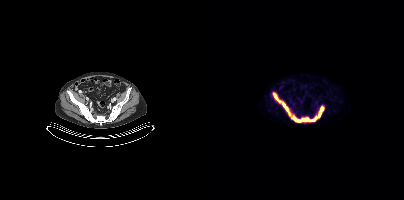
Coordinates are pixels of the whole 404×200 image, on the PET (right) panel. PSMA-avid tumor lesion bounding boxes (x0, y0)-(x1, y1): (294, 107)-(323, 122) | (273, 93)-(290, 115).